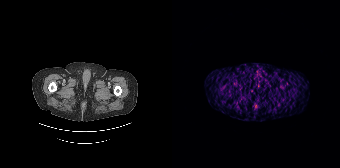
No PSMA-avid tumor lesions on this slice. Left: CT. Right: PSMA PET, same axial level, [68Ga]Ga-PSMA-11 tracer. Acquired on Siemens Biograph 64-4R TruePoint. PET matrix 168×168, 4.1 mm in-plane voxel size.